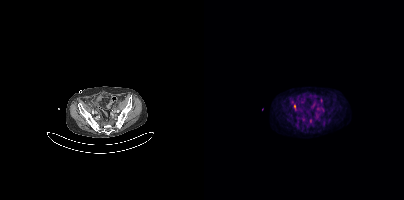
Coordinates are pixels of the whole 404×200 image, on the PET (right) panel. (showing 2 of 4 foci) PSMA-avid tumor lesion bounding box (x1, y1, x2, y2): x1=294 y1=104 x2=297 y2=111. Small PSMA-avid focus (2 to 4 PET voxels across) near (center x, center y): (310, 121).